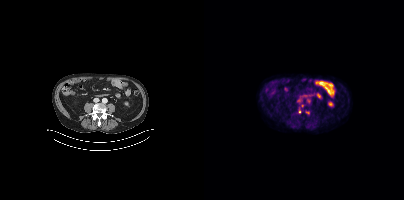
modality: PSMA PET/CT | tracer: [18F]PSMA-1007 | view: axial
Coordinates are pixels of the whole 404×200 image, on the PET (right) panel. Small PSMA-avid foci (2 to 4 PET voxels across) near (center x, center y): (299, 111) | (307, 112) | (302, 105).